- Left: CT. Right: PSMA PET, same axial level, 68Ga-PSMA tracer
- PET matrix 200×200, 4.1 mm in-plane voxel size
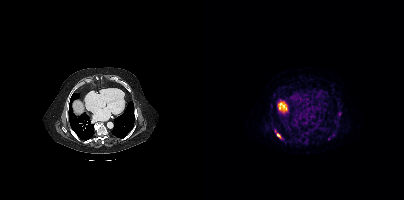
Findings: Coordinates are pixels of the whole 404×200 image, on the PET (right) panel. (showing 1 of 2 foci) PSMA-avid tumor lesion bounding box (x0,y0,x1,y1): [277,133,281,138].